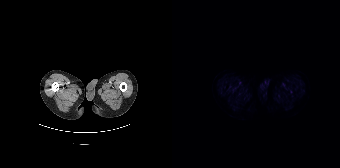
No PSMA-avid tumor lesions on this slice.